Left: CT. Right: PSMA PET, same axial level, [68Ga]Ga-PSMA-11 tracer. Slice 142 of 165. Some pixels were blanked for anonymization.
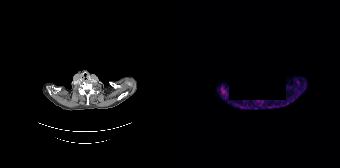
No PSMA-avid tumor lesions on this slice.